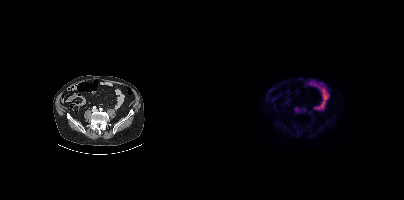
Paired axial CT (left) and PSMA PET (right), 18F tracer. Slice position z = -850 mm. Only PSMA-avid lesion pieces thinner than 2 PET voxels on this slice (not listed).